- Left: CT. Right: PSMA PET, same axial level, [18F]PSMA-1007 tracer
- PET matrix 200×200, 4.1 mm in-plane voxel size
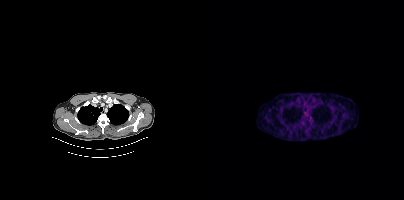
Findings: No tumor lesions annotated on this slice.